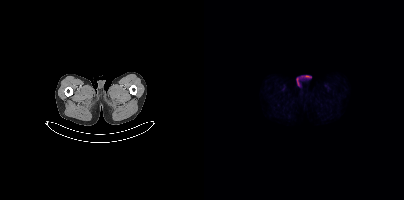
This slice has no annotated PSMA-avid lesion.